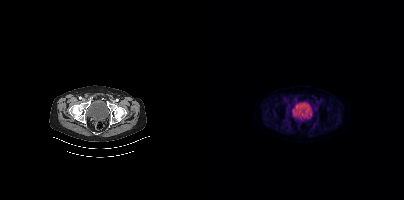
Technique: Paired axial CT (left) and PSMA PET (right), 18F tracer. PET matrix 200×200, 4.1 mm in-plane voxel size.
Findings: No PSMA-avid tumor lesions on this slice.